Two-panel axial: CT | PSMA PET, [18F]PSMA-1007 tracer. Slice position z = -1274 mm.
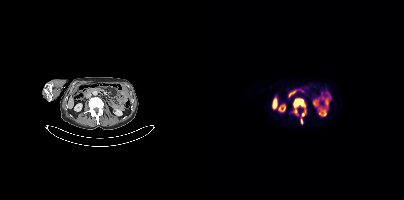
Coordinates are pixels of the whole 404×200 image, on the PET (right) panel. PSMA-avid tumor lesion bounding boxes (x0, y0)-(x1, y1): (291, 98)-(306, 116); (301, 118)-(302, 123).